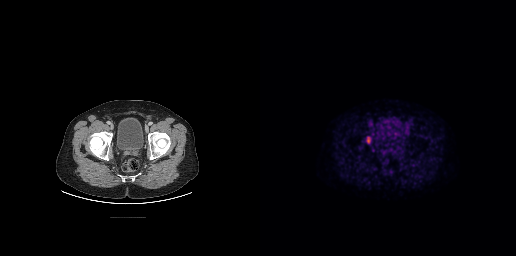
{"modality":"PSMA PET/CT","view":"axial","tracer":"18F-PSMA","image_size":[516,256],"boxes_on":"pet_panel","coord_format":"x0,y0,x1,y1","lesion_bboxes":[[367,137,370,142]]}